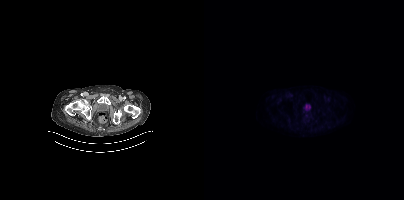
modality: PSMA PET/CT | tracer: [18F]PSMA-1007 | view: axial | PET matrix: 200×200
No PSMA-avid tumor lesions on this slice.